Technique: Left: CT. Right: PSMA PET, same axial level, [18F]PSMA-1007 tracer. acquired on Siemens Biograph mCT Flow 20.
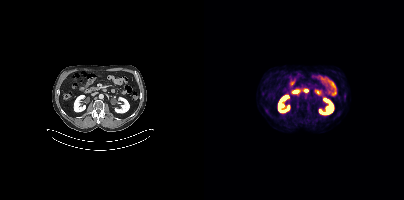
Findings: Negative for PSMA-avid disease on this slice.